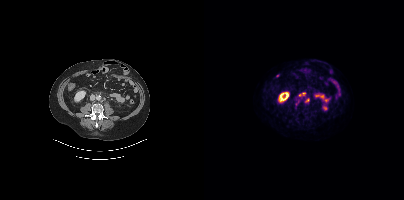
Coordinates are pixels of the whole 404×200 image, on the PET (right) panel. PSMA-avid tumor lesion bounding boxes (x0,y0,x1,y1): [298,92,306,97], [305,99,309,102], [296,100,299,104].